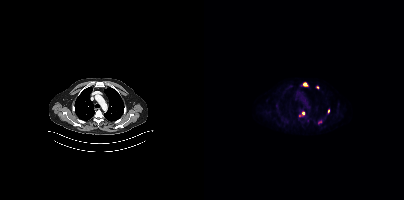
Paired axial CT (left) and PSMA PET (right), 18F tracer. Slice 302 of 395. PET matrix 200×200, 4.1 mm in-plane voxel size. Coordinates are pixels of the whole 404×200 image, on the PET (right) panel. (showing 5 of 7 foci) PSMA-avid tumor lesion bounding boxes (x1, y1, x2, y2): x1=302 y1=82 x2=308 y2=86 / x1=302 y1=111 x2=304 y2=115. Small PSMA-avid foci (2 to 4 PET voxels across) near (center x, center y): (317, 87) / (328, 110) / (299, 115).